Two-panel axial: CT | PSMA PET, 18F-PSMA tracer. Slice 102 of 367.
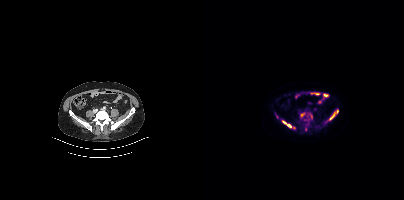
Coordinates are pixels of the whole 404×200 image, on the PET (right) panel. (showing 2 of 4 foci) PSMA-avid tumor lesion bounding boxes (x1, y1, x2, y2): x1=329 y1=110 x2=338 y2=119 / x1=282 y1=121 x2=291 y2=127.